- Paired axial CT (left) and PSMA PET (right), 68Ga-PSMA tracer
- acquired on Siemens Biograph 64-4R TruePoint
- slice position z = -1118 mm
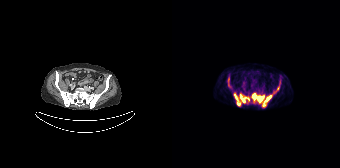
Findings: Coordinates are pixels of the whole 340×168 image, on the PET (right) panel. PSMA-avid tumor lesion bounding boxes (x0,y0,x1,y1): [251,87,279,107]; [234,93,249,106]; [228,78,229,86].